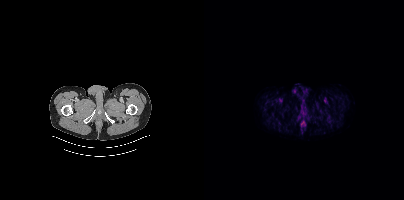
modality: PSMA PET/CT | tracer: [18F]PSMA-1007 | view: axial
This slice has no annotated PSMA-avid lesion.